Paired axial CT (left) and PSMA PET (right), 18F tracer. Slice position z = -330 mm. PET matrix 200×200, 4.1 mm in-plane voxel size.
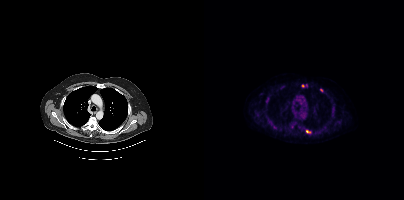
Coordinates are pixels of the whole 404×200 image, on the PET (right) panel. PSMA-avid tumor lesion bounding boxes (partial; 1 more focus not listed):
| # | x0 | y0 | x1 | y1 |
|---|---|---|---|---|
| 1 | 291 | 124 | 293 | 128 |
| 2 | 306 | 130 | 310 | 132 |
Small PSMA-avid foci (2 to 4 PET voxels across) near (center x, center y): (303, 86); (321, 90).